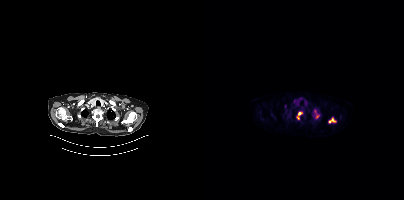
Findings: Coordinates are pixels of the whole 404×200 image, on the PET (right) panel. PSMA-avid tumor lesion bounding boxes (x0, y0)-(x1, y1): (314, 110)-(319, 118); (329, 118)-(335, 122). Small PSMA-avid foci (2 to 4 PET voxels across) near (center x, center y): (299, 113); (285, 106); (298, 118).
Technique: Paired axial CT (left) and PSMA PET (right), 18F tracer. acquired on Siemens Biograph mCT Flow 20. slice position z = -386 mm. PET matrix 200×200, 4.1 mm in-plane voxel size.